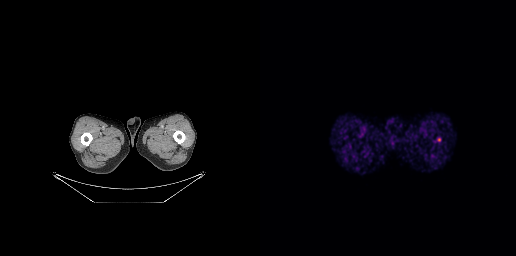
Coordinates are pixels of the whole 516×256 image, on the PET (right) panel. Small PSMA-avid focus (2 to 4 PET voxels across) near (center x, center y): (438, 139).
modality: PSMA PET/CT | tracer: 68Ga | view: axial